Paired axial CT (left) and PSMA PET (right), 68Ga-PSMA tracer.
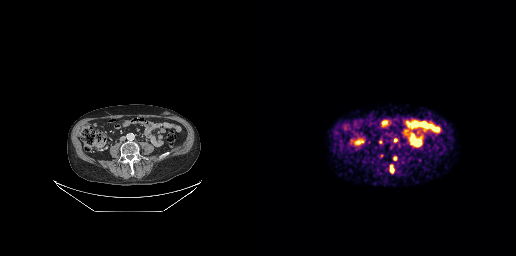
Coordinates are pixels of the whole 516×256 image, on the PET (right) panel. PSMA-avid tumor lesion bounding boxes (partial; 1 more focus not listed):
| # | x0 | y0 | x1 | y1 |
|---|---|---|---|---|
| 1 | 390 | 166 | 393 | 172 |
| 2 | 393 | 156 | 396 | 160 |
| 3 | 394 | 138 | 397 | 142 |
Small PSMA-avid foci (2 to 4 PET voxels across) near (center x, center y): (381, 155); (380, 141).